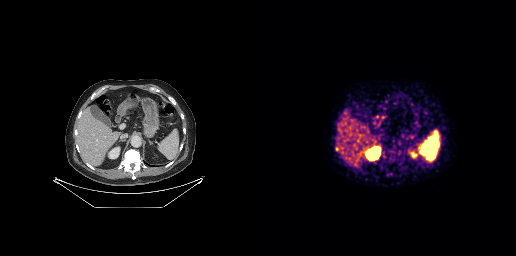
Coordinates are pixels of the whole 516×256 image, on the PET (right) panel. Small PSMA-avid focus (2 to 4 PET voxels across) near (center x, center y): (337, 148).